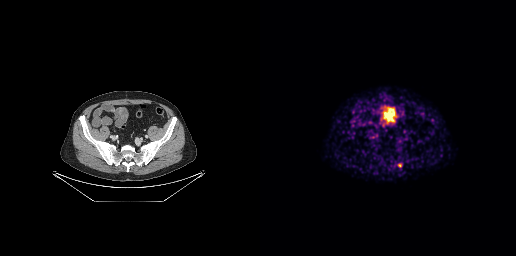
Technique: Two-panel axial: CT | PSMA PET, [68Ga]Ga-PSMA-11 tracer. slice position z = -769 mm.
Findings: Coordinates are pixels of the whole 516×256 image, on the PET (right) panel. Small PSMA-avid focus (2 to 4 PET voxels across) near (center x, center y): (399, 165).